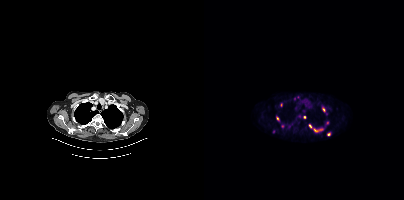
Coordinates are pixels of the whole 404×200 image, on the PET (right) panel. (showing 9 of 12 foci) PSMA-avid tumor lesion bounding boxes (x0, y0)-(x1, y1): (314, 128)-(323, 132) / (322, 107)-(325, 111). Small PSMA-avid foci (2 to 4 PET voxels across) near (center x, center y): (328, 134) / (304, 117) / (298, 97) / (294, 98) / (277, 118) / (310, 126) / (327, 122).